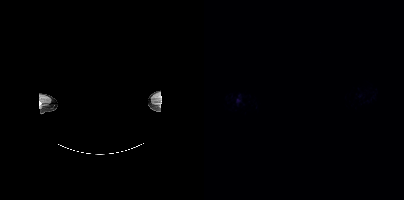
Coordinates are pixels of the whole 404×200 image, on the PET (right) panel. (showing 1 of 2 foci) PSMA-avid tumor lesion bounding box (x0, y0)-(x1, y1): (236, 99)-(240, 102).
modality: PSMA PET/CT | tracer: [18F]PSMA-1007 | view: axial | redaction: head region blanked (face removed)